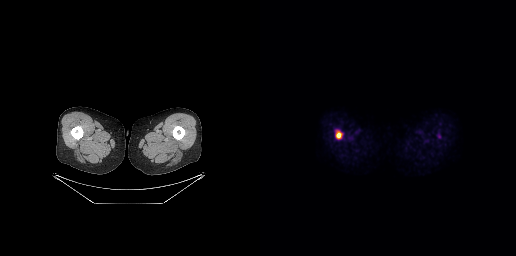
modality: PSMA PET/CT | tracer: [18F]PSMA-1007 | view: axial | PET matrix: 256×256
Coordinates are pixels of the whole 516×256 image, on the PET (right) panel. PSMA-avid tumor lesion bounding box (x1, y1, x2, y2): x1=336 y1=131 x2=342 y2=138.